Technique: Left: CT. Right: PSMA PET, same axial level, 18F tracer. acquired on Siemens Biograph mCT Flow 20. slice position z = -1017 mm.
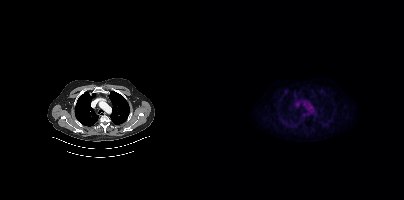
Findings: No tumor lesions annotated on this slice.